de-identification: head region blanked (face removed) | modality: PSMA PET/CT | tracer: [18F]PSMA-1007 | view: axial | PET matrix: 168×168
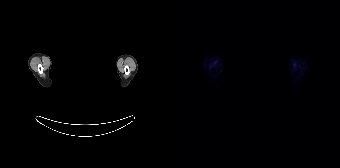
Negative for PSMA-avid disease on this slice.